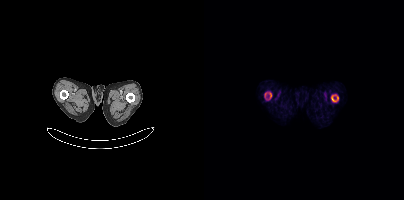
Two-panel axial: CT | PSMA PET, [18F]PSMA-1007 tracer. Acquired on Siemens Biograph mCT Flow 20. Slice position z = -374 mm. PET matrix 200×200, 4.1 mm in-plane voxel size. Coordinates are pixels of the whole 404×200 image, on the PET (right) panel. PSMA-avid tumor lesion bounding boxes (x0,y0,x1,y1): [331,95,338,101] [269,93,271,98]. Small PSMA-avid focus (2 to 4 PET voxels across) near (center x, center y): (265, 94).